Paired axial CT (left) and PSMA PET (right), [18F]PSMA-1007 tracer. Acquired on Siemens Biograph mCT Flow 20. Slice 54 of 423. PET matrix 200×200, 4.1 mm in-plane voxel size.
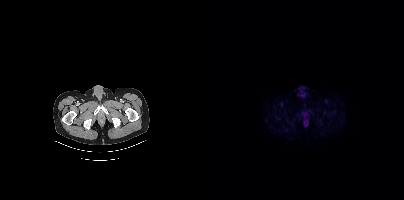
Negative for PSMA-avid disease on this slice.